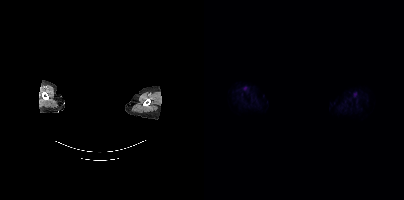
No tumor lesions annotated on this slice. A rectangle over the head was blacked out to remove identifiable facial features. Left: CT. Right: PSMA PET, same axial level, 18F-PSMA tracer. Slice position z = -819 mm.